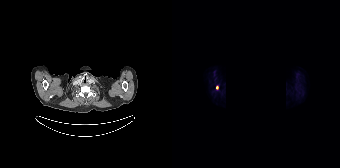
Technique: Two-panel axial: CT | PSMA PET, [18F]PSMA-1007 tracer.
Note: A rectangular region was set to black for de-identification.
Findings: Coordinates are pixels of the whole 340×168 image, on the PET (right) panel. Small PSMA-avid focus (2 to 4 PET voxels across) near (center x, center y): (217, 87).